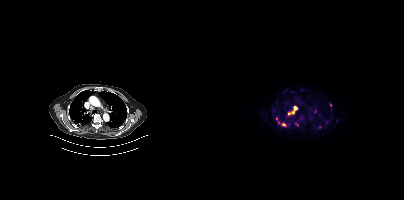
Coordinates are pixels of the whole 404×200 image, on the PET (right) panel. PSMA-avid tumor lesion bounding boxes (x0, y0)-(x1, y1): (292, 106)-(297, 113) / (281, 123)-(285, 126). Small PSMA-avid foci (2 to 4 PET voxels across) near (center x, center y): (315, 111) / (319, 127) / (289, 113) / (278, 122) / (292, 91) / (276, 118) / (326, 122) / (330, 104) / (295, 123).